Technique: Left: CT. Right: PSMA PET, same axial level, 68Ga tracer. acquired on Siemens Biograph 64-4R TruePoint.
Note: The head region is masked for de-identification.
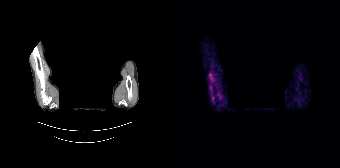
Findings: No tumor lesions annotated on this slice.